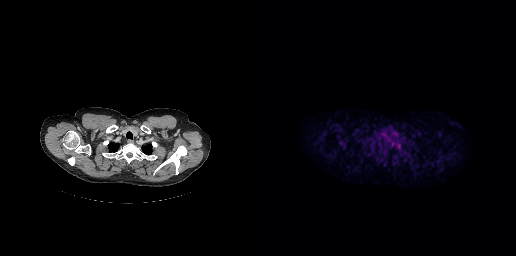
Two-panel axial: CT | PSMA PET, 18F-PSMA tracer. This slice has no annotated PSMA-avid lesion.